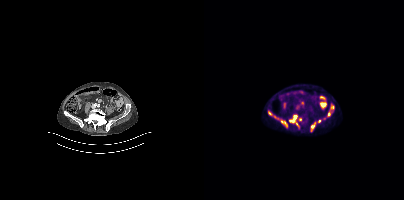
Coordinates are pixels of the whole 404×200 image, on the PET (right) panel. (showing 2 of 3 foci) PSMA-avid tumor lesion bounding box (x1, y1, x2, y2): x1=268 y1=111 x2=272 y2=115. Small PSMA-avid focus (2 to 4 PET voxels across) near (center x, center y): (274, 116). Paired axial CT (left) and PSMA PET (right), [18F]PSMA-1007 tracer. Acquired on Siemens Biograph mCT Flow 20. Slice position z = -1394 mm.